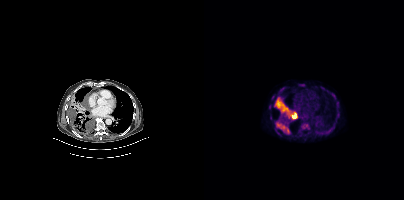
Coordinates are pixels of the whole 404×200 image, on the PET (right) panel. PSMA-avid tumor lesion bounding boxes (x0,y0,x1,y1): [274,97,285,111] [277,122,289,133] [301,123,308,129] [290,111,296,118] [285,108,290,113]. Two-panel axial: CT | PSMA PET, [18F]PSMA-1007 tracer. Slice position z = -1154 mm.